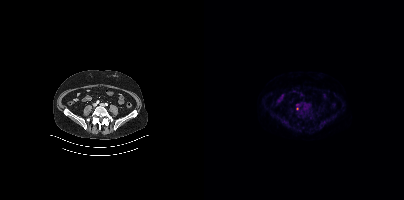
Left: CT. Right: PSMA PET, same axial level, 18F-PSMA tracer. Slice position z = -771 mm. PET matrix 200×200, 4.1 mm in-plane voxel size. Coordinates are pixels of the whole 404×200 image, on the PET (right) panel. Small PSMA-avid foci (2 to 4 PET voxels across) near (center x, center y): (297, 104) (297, 108).